- Paired axial CT (left) and PSMA PET (right), 68Ga-PSMA tracer
- slice 145 of 263
- PET matrix 256×256, 2.7 mm in-plane voxel size
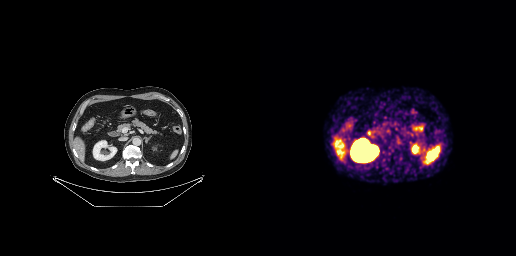
Findings: No tumor lesions annotated on this slice.